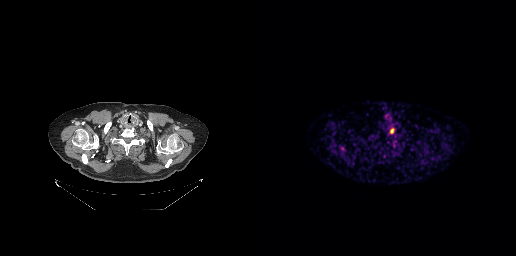
{"image_size":[516,256],"boxes_on":"pet_panel","coord_format":"x0,y0,x1,y1","lesion_bboxes":[[390,128,394,133]],"small_foci_centers":[[342,148]],"modality":"PSMA PET/CT","view":"axial","tracer":"68Ga"}